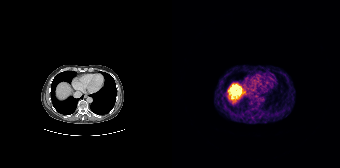
Findings: Negative for PSMA-avid disease on this slice.
Technique: Left: CT. Right: PSMA PET, same axial level, 68Ga-PSMA tracer. slice position z = -504 mm.